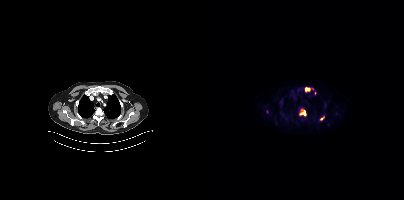
modality: PSMA PET/CT | tracer: [18F]PSMA-1007 | view: axial | PET matrix: 200×200
Coordinates are pixels of the whole 404×200 image, on the PET (right) panel. (showing 4 of 5 foci) PSMA-avid tumor lesion bounding boxes (x0, y0)-(x1, y1): (299, 109)-(306, 116); (305, 87)-(310, 91); (319, 115)-(324, 120). Small PSMA-avid focus (2 to 4 PET voxels across) near (center x, center y): (312, 88).